Left: CT. Right: PSMA PET, same axial level, 18F-PSMA tracer. Acquired on Siemens Biograph mCT Flow 20. Slice 229 of 415.
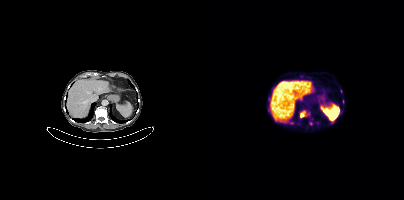
Coordinates are pixels of the whole 404×200 image, on the PET (right) panel. PSMA-avid tumor lesion bounding boxes (partial; 1 more focus not listed):
| # | x0 | y0 | x1 | y1 |
|---|---|---|---|---|
| 1 | 300 | 110 | 306 | 117 |
Small PSMA-avid focus (2 to 4 PET voxels across) near (center x, center y): (310, 123).